Technique: Two-panel axial: CT | PSMA PET, 18F-PSMA tracer. PET matrix 200×200, 4.1 mm in-plane voxel size.
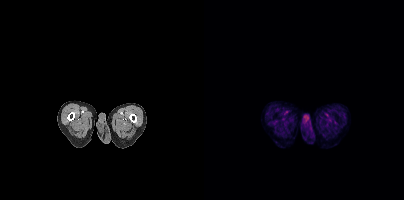
Findings: Negative for PSMA-avid disease on this slice.